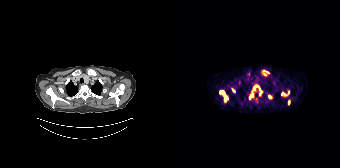
modality: PSMA PET/CT | tracer: [68Ga]Ga-PSMA-11 | view: axial | PET matrix: 168×168
Coordinates are pixels of the whole 340×168 image, on the PET (right) panel. PSMA-avid tumor lesion bounding boxes (x0, y0)-(x1, y1): (219, 91)-(228, 101) / (253, 85)-(260, 90) / (262, 70)-(268, 73) / (249, 94)-(253, 98) / (288, 100)-(289, 104) / (259, 91)-(261, 95). Small PSMA-avid foci (2 to 4 PET voxels across) near (center x, center y): (269, 96) / (288, 92) / (233, 90) / (281, 93) / (284, 94).